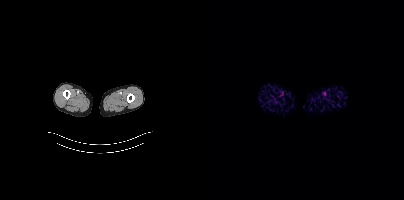
modality: PSMA PET/CT | tracer: 18F | view: axial | PET matrix: 200×200
This slice has no annotated PSMA-avid lesion.